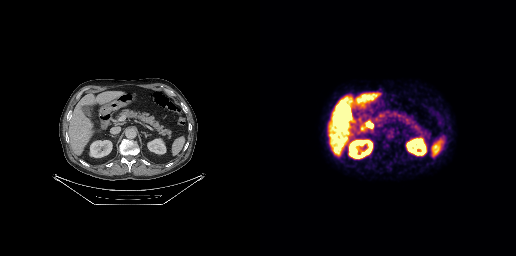
{"modality":"PSMA PET/CT","view":"axial","tracer":"[18F]PSMA-1007","image_size":[516,256],"boxes_on":"pet_panel","coord_format":"x0,y0,x1,y1","psma_avid_lesions":false}